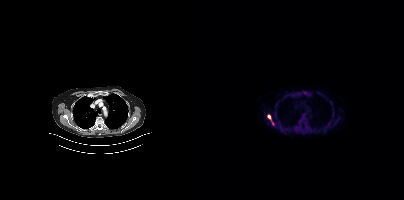
{"modality":"PSMA PET/CT","view":"axial","tracer":"18F","image_size":[404,200],"boxes_on":"pet_panel","coord_format":"x0,y0,x1,y1","partial":true,"lesion_bboxes":[[268,115,274,125]]}